- Paired axial CT (left) and PSMA PET (right), 18F-PSMA tracer
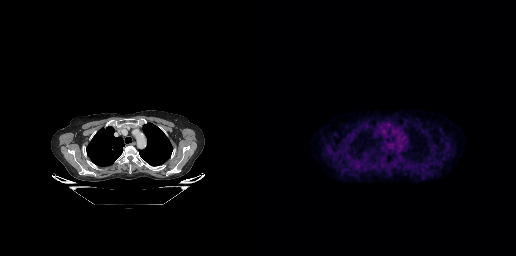
Findings: This slice has no annotated PSMA-avid lesion.